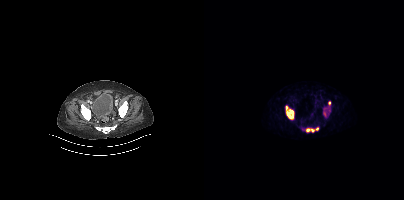
Two-panel axial: CT | PSMA PET, 68Ga tracer. Slice position z = 430 mm. Negative for PSMA-avid disease on this slice.